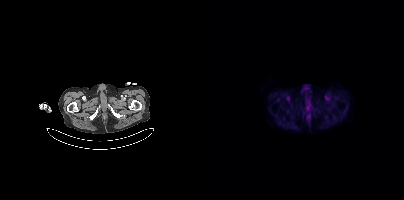
Technique: Paired axial CT (left) and PSMA PET (right), 18F-PSMA tracer. acquired on Siemens Biograph mCT Flow 20. PET matrix 200×200, 4.1 mm in-plane voxel size.
Findings: This slice has no annotated PSMA-avid lesion.